Left: CT. Right: PSMA PET, same axial level, [68Ga]Ga-PSMA-11 tracer. Acquired on Siemens Biograph mCT Flow 20. Slice 400 of 409. PET matrix 200×200, 4.1 mm in-plane voxel size. A rectangular block over the head has been blanked out for de-identification.
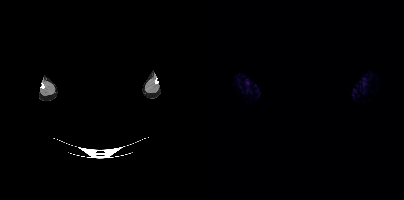
No tumor lesions annotated on this slice.